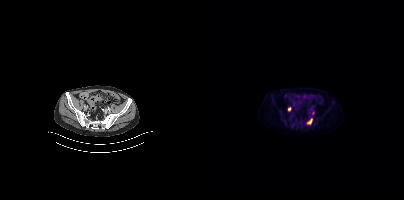
Coordinates are pixels of the whole 404×200 image, on the PET (right) panel. PSMA-avid tumor lesion bounding box (x1, y1, x2, y2): x1=307 y1=118 x2=312 y2=124.